Paired axial CT (left) and PSMA PET (right), [18F]PSMA-1007 tracer. Slice position z = -1013 mm. PET matrix 200×200, 4.1 mm in-plane voxel size.
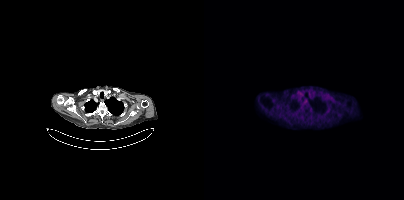
No PSMA-avid tumor lesions on this slice.